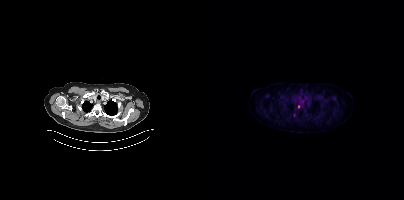
{"image_size":[404,200],"boxes_on":"pet_panel","coord_format":"x0,y0,x1,y1","lesion_bboxes":[],"small_foci_centers":[[298,106]],"modality":"PSMA PET/CT","view":"axial","tracer":"[18F]PSMA-1007"}